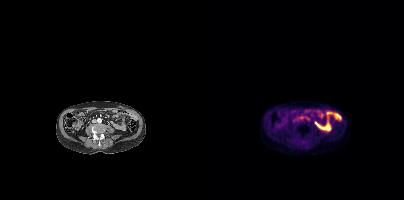
Only PSMA-avid lesion pieces thinner than 2 PET voxels on this slice (not listed).
modality: PSMA PET/CT | tracer: [18F]PSMA-1007 | view: axial | PET matrix: 200×200